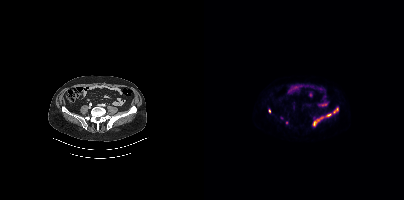
- Two-panel axial: CT | PSMA PET, 18F-PSMA tracer
- acquired on Siemens Biograph mCT Flow 20
- slice position z = -1298 mm
Findings: Coordinates are pixels of the whole 404×200 image, on the PET (right) panel. (showing 5 of 7 foci) PSMA-avid tumor lesion bounding boxes (x0,y0,x1,y1): [313,116,324,125], [333,107,338,113], [326,113,331,116]. Small PSMA-avid foci (2 to 4 PET voxels across) near (center x, center y): (269, 110), (281, 117).